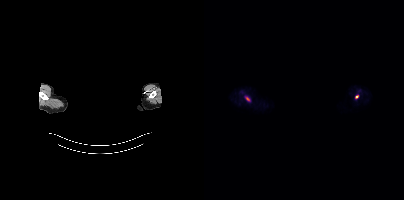
Coordinates are pixels of the whole 404×200 image, on the PET (right) panel. Small PSMA-avid foci (2 to 4 PET voxels across) near (center x, center y): (356, 96) | (247, 99).
The face region was removed for patient privacy by blanking a rectangle over the head.